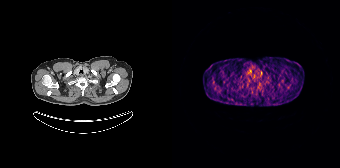
Only PSMA-avid lesion pieces thinner than 2 PET voxels on this slice (not listed).